An anonymization step blacked out a rectangle over the head in this scan. Left: CT. Right: PSMA PET, same axial level, 18F-PSMA tracer. Acquired on Siemens Biograph mCT Flow 20. PET matrix 200×200, 4.1 mm in-plane voxel size.
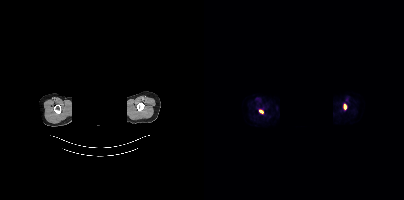
Coordinates are pixels of the whole 404×200 image, on the PET (right) panel. PSMA-avid tumor lesion bounding boxes:
| # | x0 | y0 | x1 | y1 |
|---|---|---|---|---|
| 1 | 343 | 104 | 346 | 109 |
| 2 | 259 | 110 | 263 | 113 |